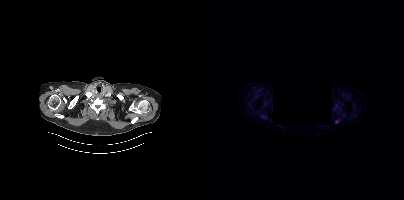
modality: PSMA PET/CT | tracer: 18F-PSMA | view: axial | de-identification: black rectangle is a privacy mask
Coordinates are pixels of the whole 404×200 image, on the PET (right) panel. PSMA-avid tumor lesion bounding boxes (x0,y0,x1,y1): [262,116,266,119]; [335,120,339,123].